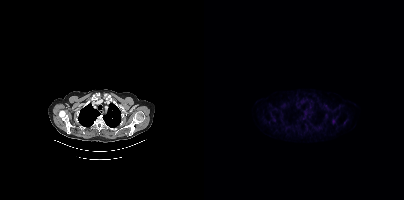
Coordinates are pixels of the whole 404×200 image, on the PET (right) panel. PSMA-avid tumor lesion bounding box (x0,y0,x1,y1): [332,119,334,123].
modality: PSMA PET/CT | tracer: 18F-PSMA | view: axial